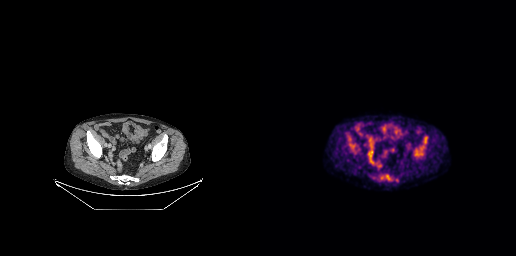
modality: PSMA PET/CT | tracer: [18F]PSMA-1007 | view: axial | PET matrix: 256×256
Coordinates are pixels of the whole 516×256 image, on the PET (right) panel. (showing 5 of 6 foci) PSMA-avid tumor lesion bounding boxes (x1, y1, x2, y2): x1=414 y1=136 x2=427 y2=156 | x1=349 y1=143 x2=355 y2=149 | x1=386 y1=175 x2=390 y2=179. Small PSMA-avid foci (2 to 4 PET voxels across) near (center x, center y): (349, 138) | (382, 177).